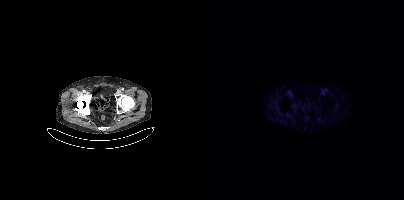
{"modality":"PSMA PET/CT","view":"axial","tracer":"18F","image_size":[404,200],"boxes_on":"pet_panel","coord_format":"x0,y0,x1,y1","psma_avid_lesions":false}